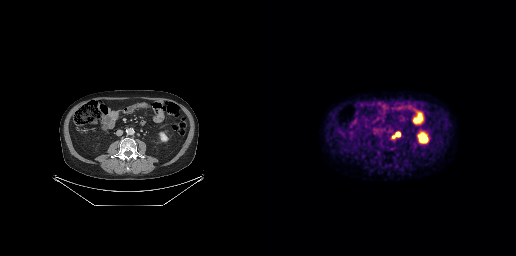
{"image_size":[516,256],"boxes_on":"pet_panel","coord_format":"x0,y0,x1,y1","lesion_bboxes":[[391,132,400,139]],"modality":"PSMA PET/CT","view":"axial","tracer":"18F"}